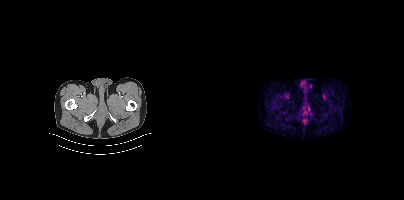
Left: CT. Right: PSMA PET, same axial level, 18F-PSMA tracer. Slice position z = -1640 mm. This slice has no annotated PSMA-avid lesion.